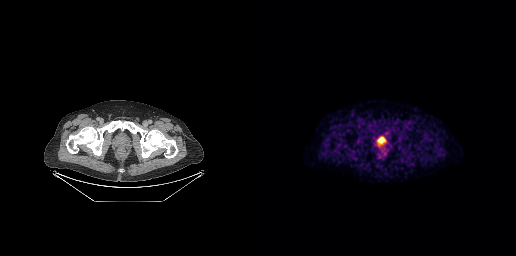
Technique: Left: CT. Right: PSMA PET, same axial level, [18F]PSMA-1007 tracer. slice 72 of 299.
Findings: Coordinates are pixels of the whole 516×256 image, on the PET (right) panel. PSMA-avid tumor lesion bounding box (x0, y0)-(x1, y1): (379, 138)-(383, 142).